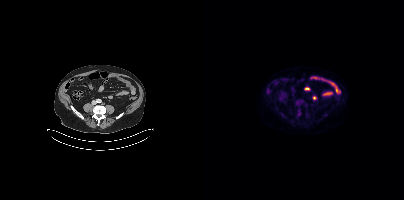
{"modality":"PSMA PET/CT","view":"axial","tracer":"[18F]PSMA-1007","image_size":[404,200],"boxes_on":"pet_panel","coord_format":"x0,y0,x1,y1","lesion_bboxes":[],"small_foci_centers":[[325,114]]}